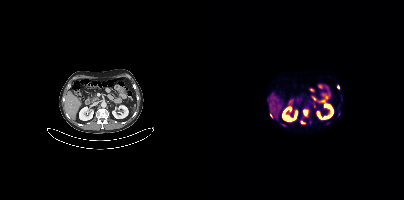
Coordinates are pixels of the whole 404×200 image, on the PET (right) panel. PSMA-avid tumor lesion bounding boxes (partial; 2 more foci not listed):
| # | x0 | y0 | x1 | y1 |
|---|---|---|---|---|
| 1 | 303 | 110 | 307 | 115 |
| 2 | 270 | 113 | 272 | 117 |
| 3 | 301 | 121 | 305 | 124 |
Small PSMA-avid focus (2 to 4 PET voxels across) near (center x, center y): (338, 86).
Paired axial CT (left) and PSMA PET (right), [18F]PSMA-1007 tracer. Acquired on Siemens Biograph mCT Flow 20. Slice 200 of 407.